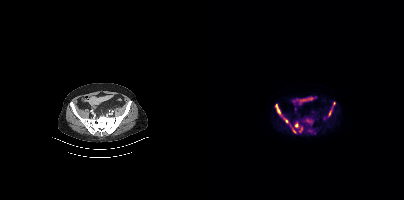
Left: CT. Right: PSMA PET, same axial level, 18F tracer.
Coordinates are pixels of the whole 404×200 image, on the PET (right) panel. PSMA-avid tumor lesion bounding boxes (partial; 1 more focus not listed):
| # | x0 | y0 | x1 | y1 |
|---|---|---|---|---|
| 1 | 275 | 104 | 280 | 113 |
Small PSMA-avid foci (2 to 4 PET voxels across) near (center x, center y): (296, 125); (286, 121); (329, 113); (294, 131).